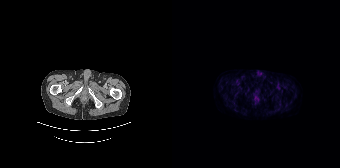
{"modality":"PSMA PET/CT","view":"axial","tracer":"[18F]PSMA-1007","image_size":[340,168],"boxes_on":"pet_panel","coord_format":"x0,y0,x1,y1","psma_avid_lesions":false}